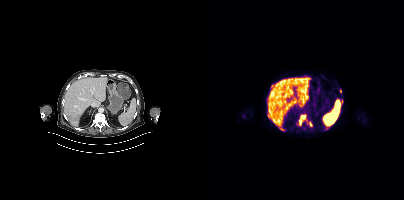
Technique: Paired axial CT (left) and PSMA PET (right), 18F-PSMA tracer. slice position z = -1134 mm.
Findings: Coordinates are pixels of the whole 404×200 image, on the PET (right) panel. PSMA-avid tumor lesion bounding boxes (x0,y0,x1,y1): [340,99,343,104] [301,115,305,118] [309,122,312,126] [300,120,301,124]. Small PSMA-avid foci (2 to 4 PET voxels across) near (center x, center y): (326, 128) (282, 129) (340, 91).